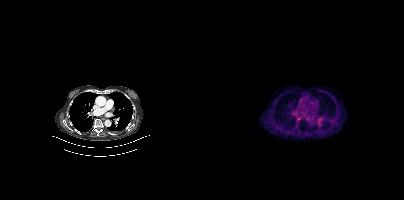
{"modality":"PSMA PET/CT","view":"axial","tracer":"68Ga","image_size":[404,200],"boxes_on":"pet_panel","coord_format":"x0,y0,x1,y1","psma_avid_lesions":false}